- the head region is masked for de-identification
- Paired axial CT (left) and PSMA PET (right), 18F-PSMA tracer
- slice position z = -368 mm
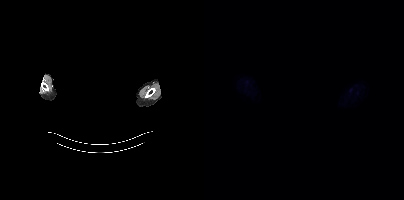
Findings: Negative for PSMA-avid disease on this slice.